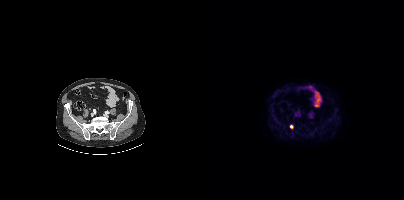
Coordinates are pixels of the whole 404×200 image, on the PET (right) panel. Small PSMA-avid focus (2 to 4 PET voxels across) near (center x, center y): (291, 126).